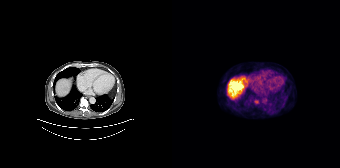
Findings: Coordinates are pixels of the whole 340×168 image, on the PET (right) panel. PSMA-avid tumor lesion bounding box (x1, y1, x2, y2): x1=254 y1=99 x2=259 y2=104.
- Left: CT. Right: PSMA PET, same axial level, 18F-PSMA tracer
- slice position z = -916 mm
- PET matrix 168×168, 4.1 mm in-plane voxel size